modality: PSMA PET/CT | tracer: 18F-PSMA | view: axial | PET matrix: 200×200
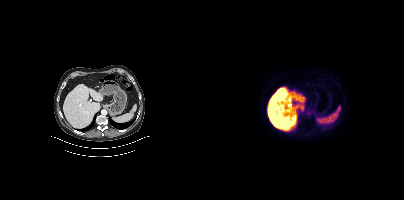
Negative for PSMA-avid disease on this slice.